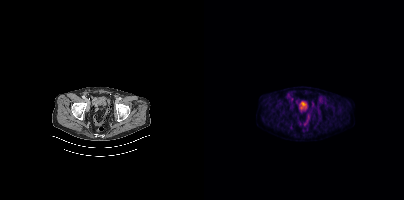
modality: PSMA PET/CT | tracer: 18F-PSMA | view: axial | PET matrix: 200×200
Only PSMA-avid lesion pieces thinner than 2 PET voxels on this slice (not listed).